Paired axial CT (left) and PSMA PET (right), [18F]PSMA-1007 tracer. Acquired on GE Discovery 690. PET matrix 256×256, 2.7 mm in-plane voxel size.
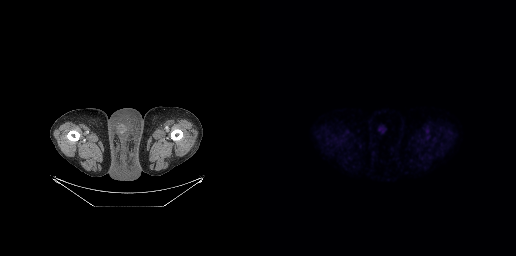
No PSMA-avid tumor lesions on this slice.